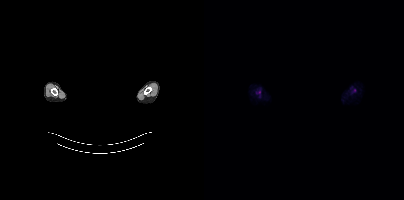
modality: PSMA PET/CT | tracer: 18F | view: axial | PET matrix: 200×200 | deidentification: head region blanked (face removed)
Coordinates are pixels of the whole 404×200 image, on the PET (right) panel. Small PSMA-avid focus (2 to 4 PET voxels across) near (center x, center y): (259, 92).